modality: PSMA PET/CT | tracer: 18F | view: axial
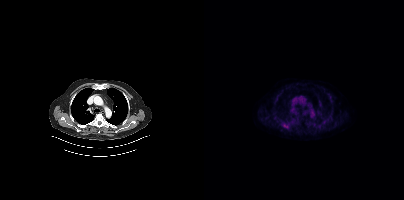
Coordinates are pixels of the whole 404×200 image, on the PET (right) panel. Small PSMA-avid focus (2 to 4 PET voxels across) near (center x, center y): (284, 125).